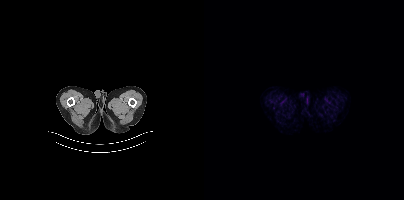
No tumor lesions annotated on this slice.